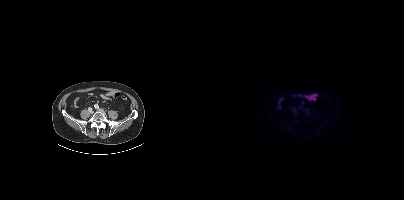
Two-panel axial: CT | PSMA PET, 18F-PSMA tracer. Acquired on Siemens Biograph mCT Flow 20. Slice 111 of 423. Negative for PSMA-avid disease on this slice.